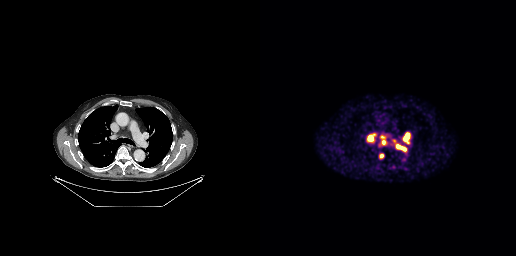
Coordinates are pixels of the whole 516×256 image, on the PET (right) panel. PSMA-avid tumor lesion bounding boxes (x1, y1, x2, y2): x1=403 y1=133 x2=409 y2=143 | x1=368 y1=133 x2=375 y2=140 | x1=396 y1=145 x2=405 y2=150. Small PSMA-avid foci (2 to 4 PET voxels across) near (center x, center y): (381, 155) | (394, 141) | (382, 136) | (383, 142).